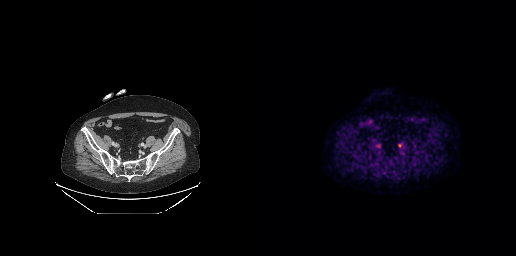
{"modality":"PSMA PET/CT","view":"axial","tracer":"18F","image_size":[516,256],"boxes_on":"pet_panel","coord_format":"x0,y0,x1,y1","lesion_bboxes":[],"small_foci_centers":[[378,145],[399,145]]}